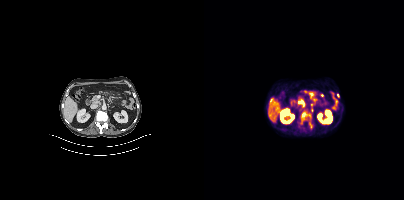
{"modality":"PSMA PET/CT","view":"axial","tracer":"18F-PSMA","image_size":[404,200],"boxes_on":"pet_panel","coord_format":"x0,y0,x1,y1","lesion_bboxes":[[300,113,312,128]],"small_foci_centers":[[303,104],[337,95]]}